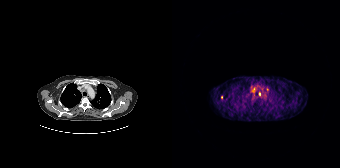
Coordinates are pixels of the whole 340×168 image, on the PET (right) panel. (showing 3 of 4 foci) Small PSMA-avid foci (2 to 4 PET voxels across) near (center x, center y): (259, 93); (221, 97); (253, 89).